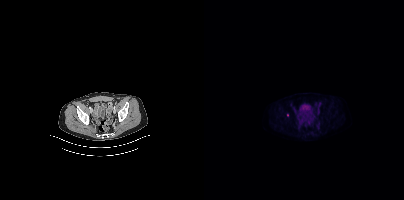
{"modality":"PSMA PET/CT","view":"axial","tracer":"18F","image_size":[404,200],"boxes_on":"pet_panel","coord_format":"x0,y0,x1,y1","lesion_bboxes":[],"small_foci_centers":[[287,114]]}